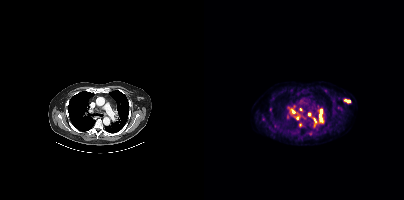
Coordinates are pixels of the whole 404×200 image, on the PET (right) panel. (showing 15 of 16 foci) PSMA-avid tumor lesion bounding boxes (x0, y0)-(x1, y1): (319, 109)-(324, 123) | (295, 115)-(299, 120) | (314, 118)-(316, 127) | (344, 99)-(349, 103) | (290, 110)-(295, 113) | (287, 114)-(289, 118). Small PSMA-avid foci (2 to 4 PET voxels across) near (center x, center y): (300, 124) | (309, 114) | (263, 119) | (289, 108) | (275, 125) | (294, 106) | (270, 109) | (325, 90) | (310, 133).